Technique: Two-panel axial: CT | PSMA PET, 18F-PSMA tracer. acquired on Siemens Biograph mCT Flow 20. slice 128 of 401.
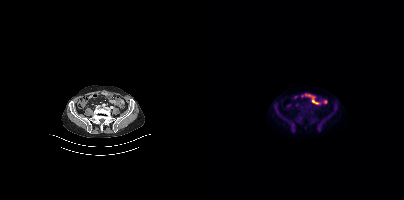
Findings: No tumor lesions annotated on this slice.